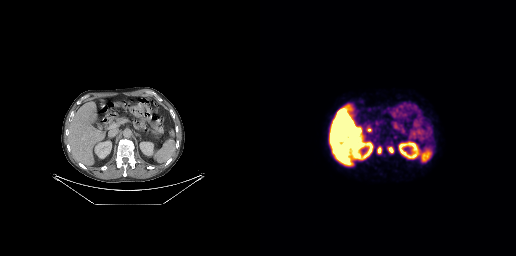
Coordinates are pixels of the whole 516×256 image, on the PET (right) panel. PSMA-avid tumor lesion bounding boxes (x1, y1, x2, y2): x1=387 y1=146 x2=394 y2=153 | x1=377 y1=146 x2=382 y2=154.